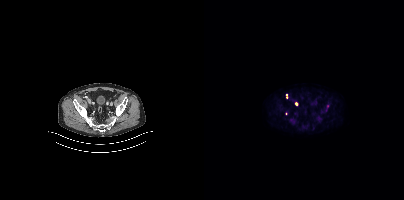
modality: PSMA PET/CT | tracer: 18F-PSMA | view: axial
Coordinates are pixels of the whole 404×200 image, on the PET (right) panel. (showing 2 of 5 foci) Small PSMA-avid foci (2 to 4 PET voxels across) near (center x, center y): (327, 106), (296, 103).